Technique: Paired axial CT (left) and PSMA PET (right), 18F-PSMA tracer. slice 94 of 423.
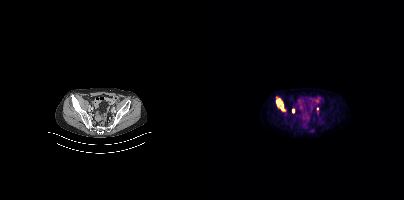
Findings: Coordinates are pixels of the whole 404×200 image, on the PET (right) panel. (showing 3 of 4 foci) PSMA-avid tumor lesion bounding box (x1, y1, x2, y2): x1=276 y1=97 x2=285 y2=111. Small PSMA-avid foci (2 to 4 PET voxels across) near (center x, center y): (293, 110) | (317, 108).